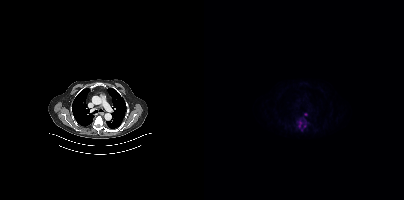
Coordinates are pixels of the whole 404×200 image, on the PET (right) panel. PSMA-avid tumor lesion bounding boxes:
| # | x0 | y0 | x1 | y1 |
|---|---|---|---|---|
| 1 | 297 | 118 | 308 | 131 |
Paired axial CT (left) and PSMA PET (right), 18F-PSMA tracer. Acquired on Siemens Biograph mCT Flow 20.